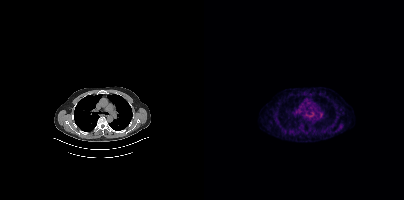
Only PSMA-avid lesion pieces thinner than 2 PET voxels on this slice (not listed).